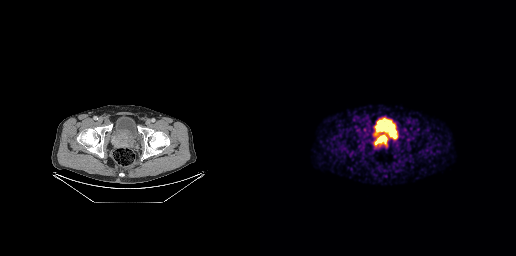
Left: CT. Right: PSMA PET, same axial level, 18F tracer. Acquired on GE Discovery 690. PET matrix 256×256, 2.7 mm in-plane voxel size.
Coordinates are pixels of the whole 516×256 image, on the PET (right) panel. PSMA-avid tumor lesion bounding boxes:
| # | x0 | y0 | x1 | y1 |
|---|---|---|---|---|
| 1 | 374 | 133 | 387 | 145 |
| 2 | 389 | 134 | 397 | 139 |